- Left: CT. Right: PSMA PET, same axial level, 18F tracer
- slice position z = -514 mm
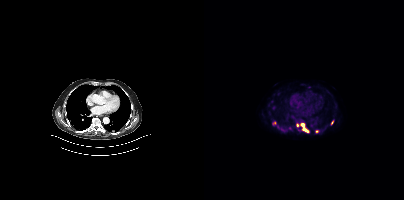
Findings: Coordinates are pixels of the whole 404×200 image, on the PET (right) panel. (showing 4 of 6 foci) PSMA-avid tumor lesion bounding box (x1, y1, x2, y2): x1=301 y1=123 x2=308 y2=132. Small PSMA-avid foci (2 to 4 PET voxels across) near (center x, center y): (317, 131); (332, 122); (297, 125).